Technique: Two-panel axial: CT | PSMA PET, [68Ga]Ga-PSMA-11 tracer. slice 90 of 263. PET matrix 256×256, 2.7 mm in-plane voxel size.
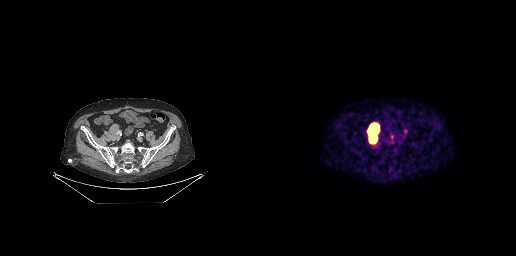
Findings: Coordinates are pixels of the whole 516×256 image, on the PET (right) panel. PSMA-avid tumor lesion bounding box (x1, y1, x2, y2): x1=369 y1=124 x2=377 y2=141.